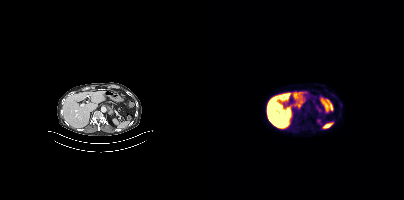
Coordinates are pixels of the whole 404×200 image, on the PET (right) panel. Small PSMA-avid focus (2 to 4 PET voxels across) near (center x, center y): (340, 104).
modality: PSMA PET/CT | tracer: [18F]PSMA-1007 | view: axial